modality: PSMA PET/CT | tracer: 18F | view: axial
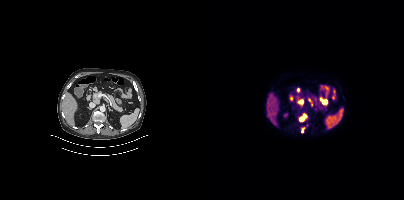
Coordinates are pixels of the whole 404×200 image, on the PET (right) panel. PSMA-avid tumor lesion bounding boxes (x0, y0)-(x1, y1): (299, 114)-(307, 121) | (302, 128)-(304, 132).